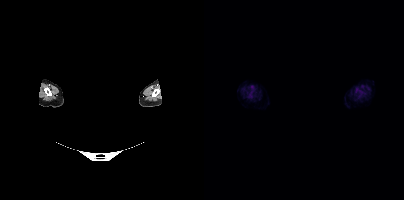
{"image_size":[404,200],"boxes_on":"pet_panel","coord_format":"x0,y0,x1,y1","psma_avid_lesions":false,"deidentification":"face masked with black rectangle","modality":"PSMA PET/CT","view":"axial","tracer":"18F-PSMA"}